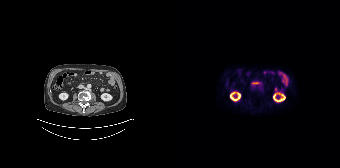
{"modality":"PSMA PET/CT","view":"axial","tracer":"18F","image_size":[340,168],"boxes_on":"pet_panel","coord_format":"x0,y0,x1,y1","psma_avid_lesions":false}